Technique: Left: CT. Right: PSMA PET, same axial level, 68Ga tracer. acquired on Siemens Biograph mCT Flow 20. slice 112 of 411.
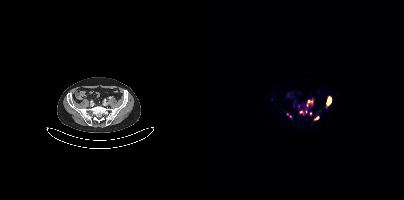
Findings: Coordinates are pixels of the whole 404×200 image, on the PET (right) panel. (showing 5 of 8 foci) PSMA-avid tumor lesion bounding boxes (x0, y0)-(x1, y1): (306, 100)-(312, 107); (327, 97)-(331, 104); (314, 116)-(319, 120); (287, 113)-(291, 117). Small PSMA-avid focus (2 to 4 PET voxels across) near (center x, center y): (301, 111).